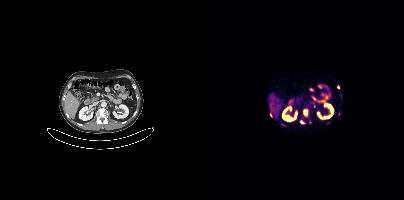
Coordinates are pixels of the whole 404×200 image, on the PET (right) panel. (showing 7 of 8 foci) PSMA-avid tumor lesion bounding box (x0, y0)-(x1, y1): (304, 110)-(307, 115). Small PSMA-avid foci (2 to 4 PET voxels across) near (center x, center y): (302, 122) | (338, 87) | (270, 114) | (310, 122) | (328, 122) | (283, 124). Two-panel axial: CT | PSMA PET, 18F tracer.